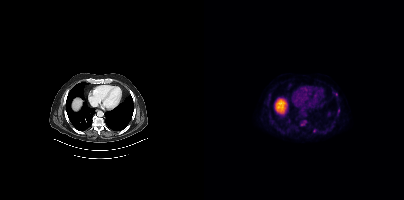
{"modality":"PSMA PET/CT","view":"axial","tracer":"18F","image_size":[404,200],"boxes_on":"pet_panel","coord_format":"x0,y0,x1,y1","partial":true,"lesion_bboxes":[],"small_foci_centers":[[336,94],[301,124]]}